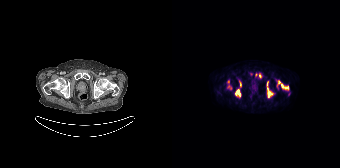
Coordinates are pixels of the whole 340×168 image, on the PET (right) panel. (showing 5 of 6 foci) PSMA-avid tumor lesion bounding boxes (x0,y0,x1,y1): [266,81,273,97] [277,80,289,90] [234,80,241,96] [227,81,232,90]. Small PSMA-avid focus (2 to 4 PET voxels across) near (center x, center y): (259, 76).